- Left: CT. Right: PSMA PET, same axial level, 18F tracer
- PET matrix 200×200, 4.1 mm in-plane voxel size
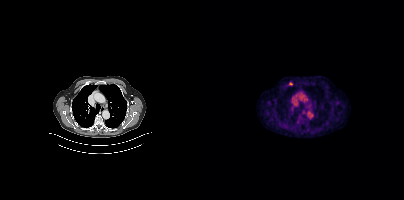
Findings: Coordinates are pixels of the whole 404×200 image, on the PET (right) panel. Small PSMA-avid focus (2 to 4 PET voxels across) near (center x, center y): (290, 83).